Two-panel axial: CT | PSMA PET, [18F]PSMA-1007 tracer. Acquired on Siemens Biograph mCT Flow 20. Slice 189 of 421. PET matrix 200×200, 4.1 mm in-plane voxel size.
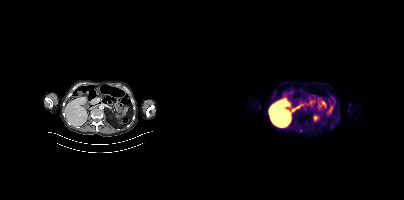
No tumor lesions annotated on this slice.